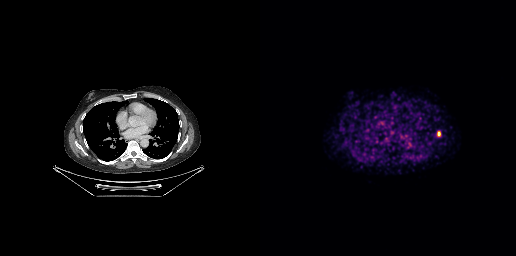
Coordinates are pixels of the whole 516×256 image, on the PET (right) panel. PSMA-avid tumor lesion bounding box (x0, y0)-(x1, y1): (437, 131)-(440, 136).